A rectangular block over the head has been blanked out for de-identification.
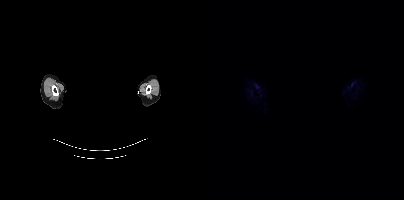
This slice has no annotated PSMA-avid lesion.